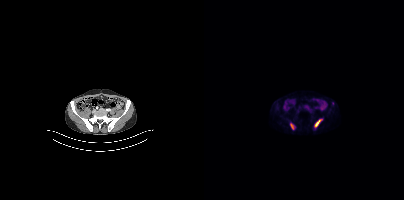
{"modality":"PSMA PET/CT","view":"axial","tracer":"18F","image_size":[404,200],"boxes_on":"pet_panel","coord_format":"x0,y0,x1,y1","lesion_bboxes":[[315,119,321,126],[290,123,294,129]]}